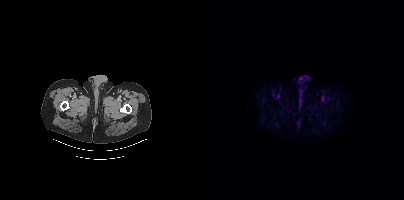
{"modality":"PSMA PET/CT","view":"axial","tracer":"18F","image_size":[404,200],"boxes_on":"pet_panel","coord_format":"x0,y0,x1,y1","partial":true,"lesion_bboxes":[]}